Technique: Left: CT. Right: PSMA PET, same axial level, [18F]PSMA-1007 tracer. acquired on Siemens Biograph mCT Flow 20. slice 13 of 421. PET matrix 200×200, 4.1 mm in-plane voxel size.
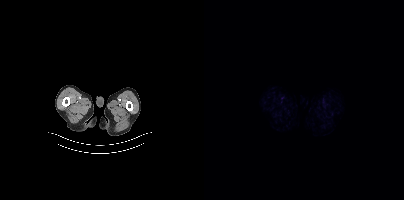
Findings: No PSMA-avid tumor lesions on this slice.